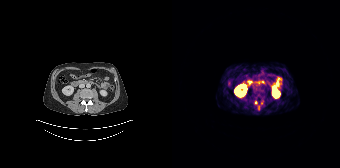
- Left: CT. Right: PSMA PET, same axial level, 68Ga-PSMA tracer
- acquired on Siemens Biograph 64-4R TruePoint
Findings: Only PSMA-avid lesion pieces thinner than 2 PET voxels on this slice (not listed).